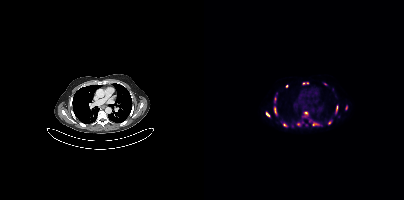
- Two-panel axial: CT | PSMA PET, 18F tracer
- acquired on Siemens Biograph mCT Flow 20
- PET matrix 200×200, 4.1 mm in-plane voxel size
Findings: Coordinates are pixels of the whole 404×200 image, on the PET (right) panel. (showing 14 of 15 foci) PSMA-avid tumor lesion bounding boxes (x0, y0)-(x1, y1): (302, 82)-(308, 84) / (274, 97)-(276, 102) / (313, 123)-(319, 125) / (274, 107)-(276, 114) / (298, 122)-(300, 126) / (336, 105)-(337, 112) / (345, 105)-(347, 109) / (266, 112)-(269, 116). Small PSMA-avid foci (2 to 4 PET voxels across) near (center x, center y): (329, 122) / (306, 113) / (286, 124) / (325, 84) / (286, 86) / (306, 124).